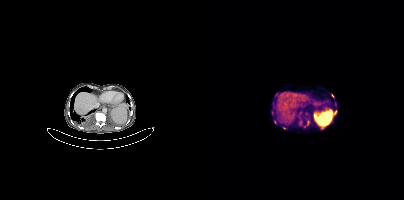
{"modality":"PSMA PET/CT","view":"axial","tracer":"68Ga","image_size":[404,200],"boxes_on":"pet_panel","coord_format":"x0,y0,x1,y1","partial":true,"lesion_bboxes":[],"small_foci_centers":[[335,111],[275,121],[284,128],[332,95],[308,122]]}